Paired axial CT (left) and PSMA PET (right), [68Ga]Ga-PSMA-11 tracer. PET matrix 200×200, 4.1 mm in-plane voxel size.
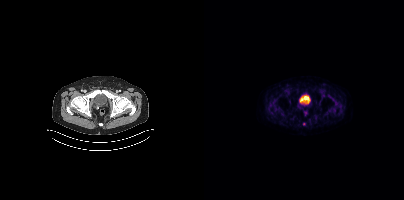
Coordinates are pixels of the whole 404×200 image, on the PET (right) panel. Small PSMA-avid focus (2 to 4 PET voxels across) near (center x, center y): (303, 123).